Paired axial CT (left) and PSMA PET (right), 18F-PSMA tracer.
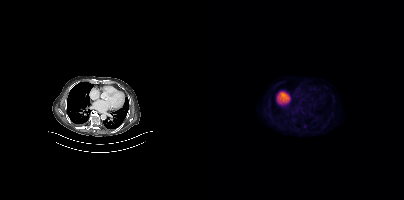
No tumor lesions annotated on this slice.